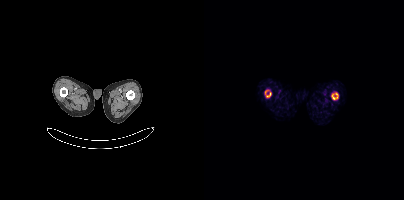
Coordinates are pixels of the whole 404×200 image, on the PET (right) panel. PSMA-avid tumor lesion bounding boxes (x1, y1, x2, y2): x1=331 y1=92 x2=338 y2=99 | x1=265 y1=90 x2=271 y2=97.